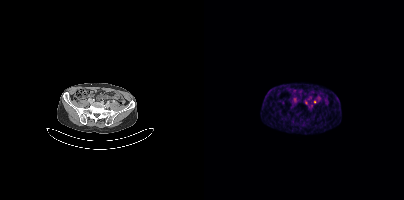
Coordinates are pixels of the whole 404×200 image, on the PET (right) panel. Small PSMA-avid foci (2 to 4 PET voxels across) near (center x, center y): (306, 101) / (314, 101).